modality: PSMA PET/CT | tracer: [18F]PSMA-1007 | view: axial | PET matrix: 256×256
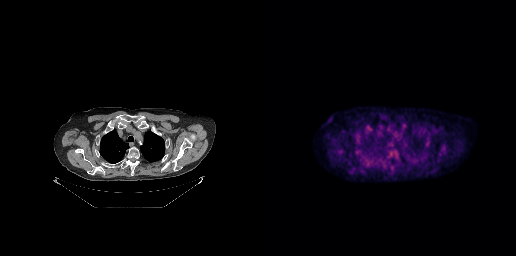
No tumor lesions annotated on this slice.